- Left: CT. Right: PSMA PET, same axial level, [68Ga]Ga-PSMA-11 tracer
- slice position z = -698 mm
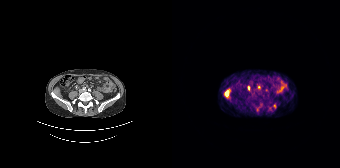
Findings: Coordinates are pixels of the whole 340×168 image, on the PET (right) panel. (showing 4 of 5 foci) PSMA-avid tumor lesion bounding boxes (x0,y0,x1,y1): [224,89,229,97], [248,86,249,90]. Small PSMA-avid foci (2 to 4 PET voxels across) near (center x, center y): (259, 87), (274, 106).